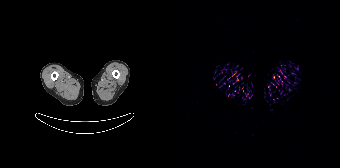
modality: PSMA PET/CT | tracer: 68Ga-PSMA | view: axial | PET matrix: 168×168
No PSMA-avid tumor lesions on this slice.